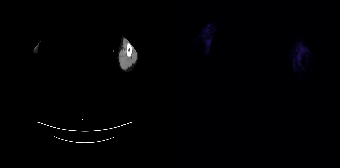
{"modality":"PSMA PET/CT","view":"axial","tracer":"68Ga","image_size":[340,168],"boxes_on":"pet_panel","coord_format":"x0,y0,x1,y1","psma_avid_lesions":false,"de-identification":"rectangular block over head set to black"}